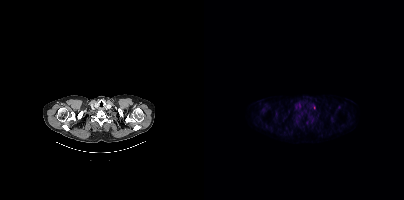
Only PSMA-avid lesion pieces thinner than 2 PET voxels on this slice (not listed).